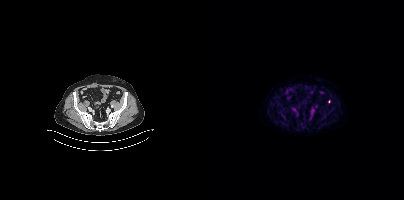
Left: CT. Right: PSMA PET, same axial level, [18F]PSMA-1007 tracer. Acquired on Siemens Biograph mCT Flow 20. PET matrix 200×200, 4.1 mm in-plane voxel size. Coordinates are pixels of the whole 404×200 image, on the PET (right) panel. Small PSMA-avid foci (2 to 4 PET voxels across) near (center x, center y): (323, 117), (329, 101).